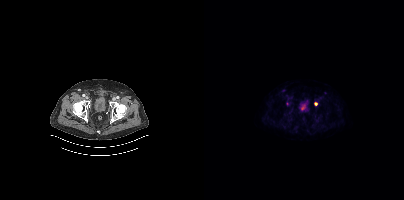
{"modality":"PSMA PET/CT","view":"axial","tracer":"[18F]PSMA-1007","image_size":[404,200],"boxes_on":"pet_panel","coord_format":"x0,y0,x1,y1","lesion_bboxes":[],"small_foci_centers":[[315,103]]}